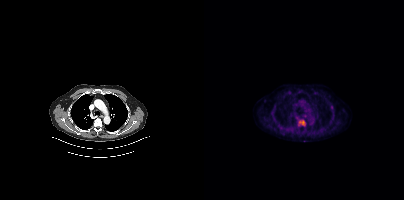
Two-panel axial: CT | PSMA PET, 18F-PSMA tracer. Slice position z = 383 mm. PET matrix 200×200, 4.1 mm in-plane voxel size.
Coordinates are pixels of the whole 404×200 image, on the PET (right) panel. PSMA-avid tumor lesion bounding boxes:
| # | x0 | y0 | x1 | y1 |
|---|---|---|---|---|
| 1 | 298 | 120 | 305 | 125 |